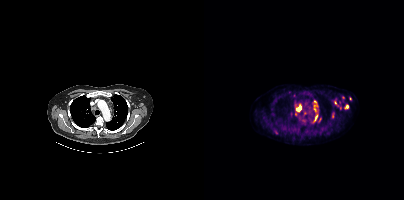
Coordinates are pixels of the whole 404×200 image, on the PET (right) panel. (showing 11 of 14 foci) PSMA-avid tumor lesion bounding boxes (x1, y1, x2, y2): x1=295 y1=105 x2=301 y2=115; x1=311 y1=115 x2=317 y2=123; x1=313 y1=100 x2=317 y2=106; x1=332 y1=113 x2=334 y2=118; x1=335 y1=100 x2=336 y2=104. Small PSMA-avid foci (2 to 4 PET voxels across) near (center x, center y): (346, 106); (294, 95); (305, 113); (340, 108); (315, 110); (350, 98).